Two-panel axial: CT | PSMA PET, 18F tracer. PET matrix 256×256, 2.7 mm in-plane voxel size.
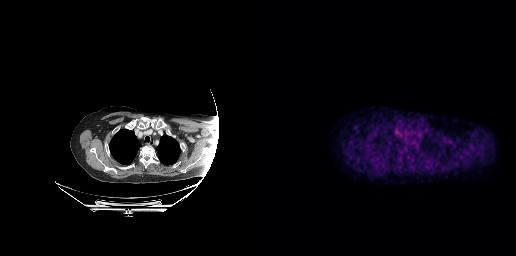
No tumor lesions annotated on this slice.